modality: PSMA PET/CT | tracer: 18F-PSMA | view: axial
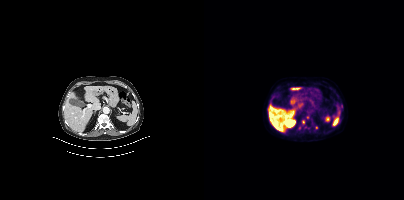
Coordinates are pixels of the whole 404×200 image, on the PET (right) panel. (showing 3 of 5 foci) Small PSMA-avid foci (2 to 4 PET voxels across) near (center x, center y): (299, 127) / (303, 122) / (316, 127).